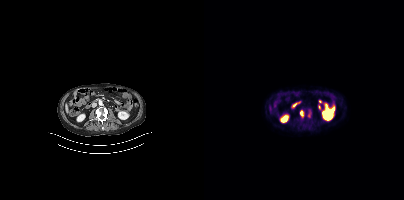
Coordinates are pixels of the whole 404×200 image, on the PET (right) panel. PSMA-avid tumor lesion bounding boxes (x0, y0)-(x1, y1): (308, 109)-(311, 116) | (300, 111)-(303, 115).
modality: PSMA PET/CT | tracer: 18F | view: axial